Technique: Left: CT. Right: PSMA PET, same axial level, 18F tracer. acquired on Siemens Biograph mCT Flow 20.
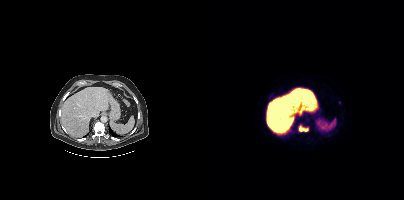
Findings: Coordinates are pixels of the whole 404×200 image, on the PET (right) panel. PSMA-avid tumor lesion bounding box (x0,y0,x1,y1): [298,125,308,131]. Small PSMA-avid focus (2 to 4 PET voxels across) near (center x, center y): (339, 101).